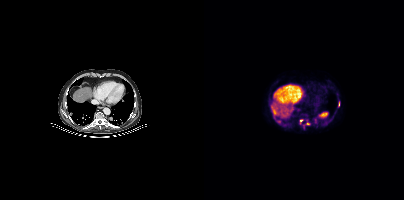
Coordinates are pixels of the whole 404×200 image, on the PET (right) panel. (showing 3 of 4 foci) Small PSMA-avid foci (2 to 4 PET voxels across) near (center x, center y): (279, 121); (301, 120); (307, 123). Left: CT. Right: PSMA PET, same axial level, [18F]PSMA-1007 tracer. Acquired on Siemens Biograph mCT Flow 20. PET matrix 200×200, 4.1 mm in-plane voxel size.